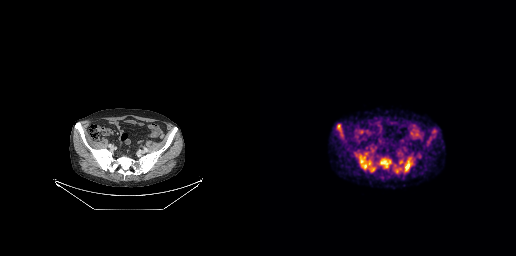
Coordinates are pixels of the whole 516×256 image, on the PET (right) panel. PSMA-avid tumor lesion bounding boxes (x1, y1, x2, y2): x1=359 y1=156 x2=370 y2=169 | x1=404 y1=157 x2=412 y2=171 | x1=380 y1=160 x2=391 y2=167 | x1=337 y1=124 x2=342 y2=134. Small PSMA-avid focus (2 to 4 PET voxels across) near (center x, center y): (372, 169).
modality: PSMA PET/CT | tracer: 18F-PSMA | view: axial